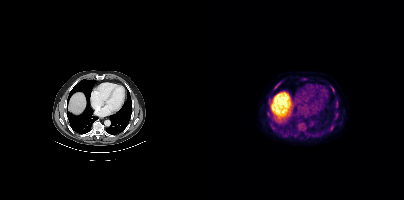
- Two-panel axial: CT | PSMA PET, 18F tracer
- slice 273 of 438
- PET matrix 200×200, 4.1 mm in-plane voxel size
Findings: Coordinates are pixels of the whole 404×200 image, on the PET (right) panel. PSMA-avid tumor lesion bounding boxes (x0,y0,x1,y1): [330,86,334,92] [276,82,280,87].